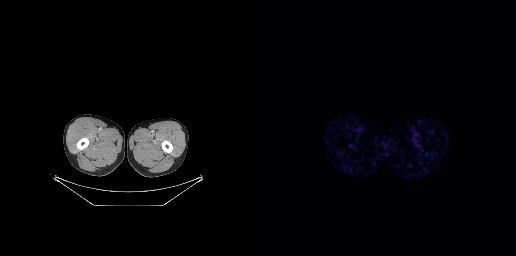
Technique: Two-panel axial: CT | PSMA PET, [68Ga]Ga-PSMA-11 tracer. acquired on GE Discovery 690. slice 15 of 263.
Findings: No PSMA-avid tumor lesions on this slice.